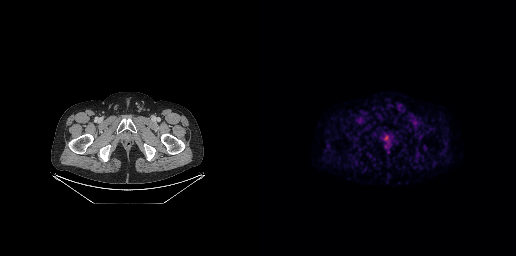
This slice has no annotated PSMA-avid lesion.